Left: CT. Right: PSMA PET, same axial level, [18F]PSMA-1007 tracer. Acquired on Siemens Biograph mCT Flow 20. Slice 323 of 431. PET matrix 200×200, 4.1 mm in-plane voxel size.
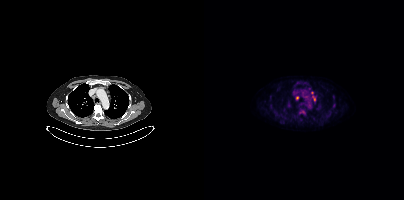
Coordinates are pixels of the whole 404×200 image, on the PET (right) panel. PSMA-avid tumor lesion bounding boxes (x0, y0)-(x1, y1): (299, 110)-(305, 114); (312, 96)-(315, 100). Small PSMA-avid foci (2 to 4 PET voxels across) near (center x, center y): (297, 97); (309, 88); (333, 105); (312, 92).